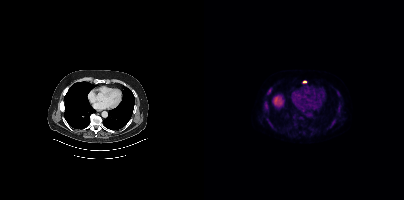
Left: CT. Right: PSMA PET, same axial level, 18F-PSMA tracer. Slice 304 of 464.
Coordinates are pixels of the whole 404×200 image, on the PET (right) panel. PSMA-avid tumor lesion bounding boxes:
| # | x0 | y0 | x1 | y1 |
|---|---|---|---|---|
| 1 | 264 | 103 | 268 | 111 |
| 2 | 268 | 88 | 272 | 94 |
| 3 | 331 | 119 | 336 | 124 |
| 4 | 337 | 91 | 340 | 96 |
| 5 | 267 | 120 | 270 | 124 |
Small PSMA-avid foci (2 to 4 PET voxels across) near (center x, center y): (339, 106); (338, 112); (300, 117); (304, 81); (289, 128); (273, 126).